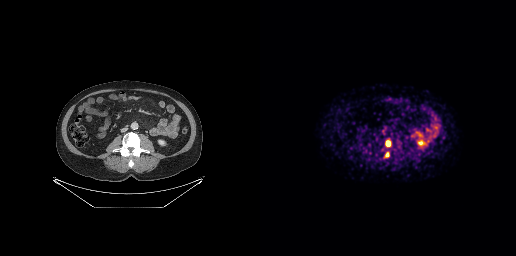
Coordinates are pixels of the whole 516×256 image, on the PET (right) panel. PSMA-avid tumor lesion bounding box (x1, y1, x2, y2): x1=386 y1=141 x2=390 y2=145. Small PSMA-avid focus (2 to 4 PET voxels across) near (center x, center y): (387, 154).